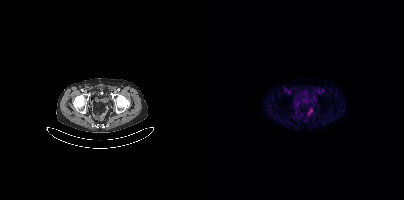
No PSMA-avid tumor lesions on this slice.
modality: PSMA PET/CT | tracer: 18F | view: axial